Two-panel axial: CT | PSMA PET, 68Ga tracer.
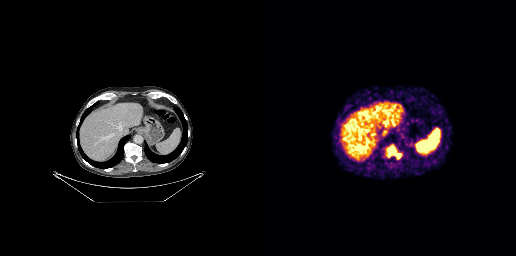
Coordinates are pixels of the whole 516×256 image, on the PET (right) panel. PSMA-avid tumor lesion bounding boxes:
| # | x0 | y0 | x1 | y1 |
|---|---|---|---|---|
| 1 | 386 | 149 | 394 | 157 |
| 2 | 396 | 154 | 400 | 157 |